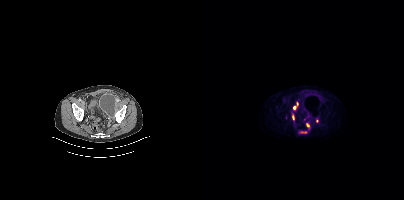
Findings: Coordinates are pixels of the whole 404×200 image, on the PET (right) panel. (showing 3 of 4 foci) PSMA-avid tumor lesion bounding boxes (x0,y0,x1,y1): [293,102,298,109], [292,115,294,119]. Small PSMA-avid focus (2 to 4 PET voxels across) near (center x, center y): (307, 124).
- Left: CT. Right: PSMA PET, same axial level, 18F tracer
- acquired on Siemens Biograph mCT Flow 20
- slice position z = -1484 mm
- PET matrix 200×200, 4.1 mm in-plane voxel size